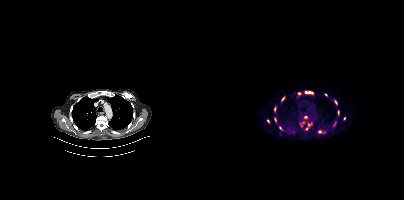
modality: PSMA PET/CT | tracer: 18F | view: axial | PET matrix: 200×200
Coordinates are pixels of the whole 404×200 image, on the PET (right) panel. (showing 12 of 15 foci) PSMA-avid tumor lesion bounding boxes (x0, y0)-(x1, y1): (304, 90)-(313, 95) | (297, 92)-(301, 97) | (306, 123)-(311, 130) | (274, 106)-(276, 112) | (334, 100)-(337, 104) | (274, 117)-(276, 122) | (267, 119)-(269, 123). Small PSMA-avid foci (2 to 4 PET voxels across) near (center x, center y): (305, 117) | (326, 95) | (344, 118) | (280, 128) | (303, 122).